An anonymization step blacked out a rectangle over the head in this scan.
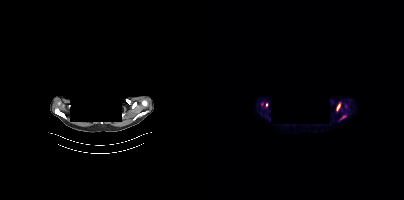
Coordinates are pixels of the whole 404×200 image, on the PET (right) panel. (showing 3 of 4 foci) PSMA-avid tumor lesion bounding boxes (x0,y0,x1,y1): [340,115,346,119], [336,104,339,110]. Small PSMA-avid focus (2 to 4 PET voxels across) near (center x, center y): (266, 104).